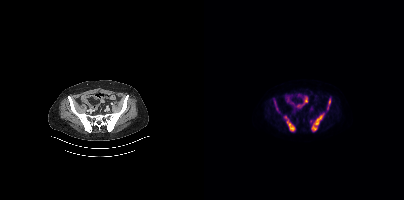
Coordinates are pixels of the whole 404×200 image, on the PET (right) panel. PSMA-avid tumor lesion bounding boxes (partial; 3 more foci not listed):
| # | x0 | y0 | x1 | y1 |
|---|---|---|---|---|
| 1 | 311 | 114 | 323 | 131 |
| 2 | 286 | 118 | 295 | 131 |
| 3 | 329 | 99 | 330 | 104 |
Small PSMA-avid focus (2 to 4 PET voxels across) near (center x, center y): (327, 107).
Left: CT. Right: PSMA PET, same axial level, 18F tracer.